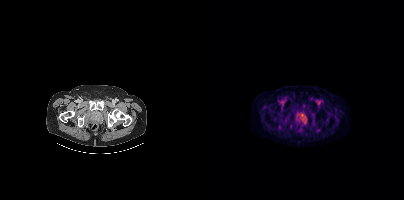
- Two-panel axial: CT | PSMA PET, 18F tracer
- slice position z = -1348 mm
- PET matrix 200×200, 4.1 mm in-plane voxel size
Findings: Coordinates are pixels of the whole 404×200 image, on the PET (right) panel. PSMA-avid tumor lesion bounding box (x1, y1, x2, y2): x1=300 y1=113 x2=306 y2=121.